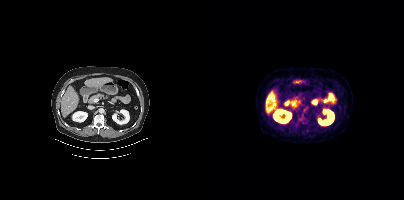
No PSMA-avid tumor lesions on this slice.